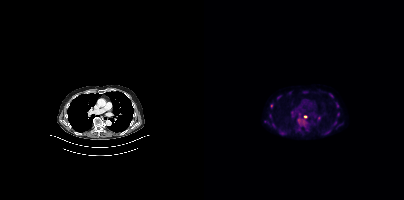
Technique: Paired axial CT (left) and PSMA PET (right), 18F-PSMA tracer. PET matrix 200×200, 4.1 mm in-plane voxel size.
Findings: Coordinates are pixels of the whole 404×200 image, on the PET (right) panel. (showing 9 of 12 foci) PSMA-avid tumor lesion bounding boxes (x0,y0,x1,y1): [336,102,339,107], [329,93,333,97], [337,112,339,116], [303,91,307,93]. Small PSMA-avid foci (2 to 4 PET voxels across) near (center x, center y): (289, 92), (271, 105), (305, 116), (277, 98), (273, 125).